Two-panel axial: CT | PSMA PET, 18F-PSMA tracer. Acquired on Siemens Biograph mCT Flow 20. Slice 108 of 423.
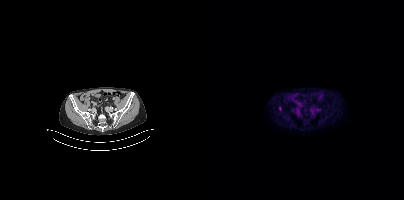
Coordinates are pixels of the whole 404×200 image, on the PET (right) panel. PSMA-avid tumor lesion bounding box (x0, y0)-(x1, y1): (279, 106)-(281, 110).